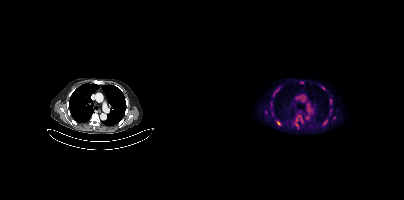
- Left: CT. Right: PSMA PET, same axial level, [18F]PSMA-1007 tracer
- slice 264 of 373
Findings: Coordinates are pixels of the whole 404×200 image, on the PET (right) panel. (showing 6 of 8 foci) PSMA-avid tumor lesion bounding boxes (x1, y1, x2, y2): x1=277 y1=121 x2=280 y2=125 / x1=271 y1=102 x2=272 y2=106. Small PSMA-avid foci (2 to 4 PET voxels across) near (center x, center y): (325, 122) / (323, 88) / (302, 82) / (296, 124).